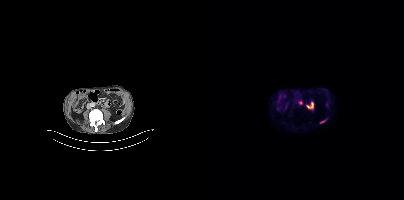
Coordinates are pixels of the whole 404×200 image, on the PET (right) panel. PSMA-avid tumor lesion bounding box (x0, y0)-(x1, y1): (320, 119)-(326, 123).